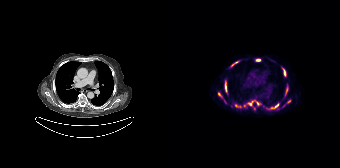
Coordinates are pixels of the whole 340×168 image, on the PET (right) panel. PSMA-avid tumor lesion bounding boxes (partial; 1 more focus not listed):
| # | x0 | y0 | x1 | y1 |
|---|---|---|---|---|
| 1 | 247 | 100 | 259 | 105 |
| 2 | 224 | 80 | 227 | 93 |
| 3 | 271 | 103 | 279 | 109 |
| 4 | 282 | 68 | 286 | 76 |
| 5 | 235 | 104 | 241 | 107 |
| 6 | 231 | 61 | 238 | 66 |
| 7 | 256 | 59 | 260 | 61 |
| 8 | 285 | 88 | 287 | 95 |
Small PSMA-avid foci (2 to 4 PET voxels across) near (center x, center y): (288, 101); (219, 94); (244, 105).
Paired axial CT (left) and PSMA PET (right), [18F]PSMA-1007 tracer. Acquired on Siemens Biograph 64-4R TruePoint. Slice 117 of 165. PET matrix 168×168, 4.1 mm in-plane voxel size.